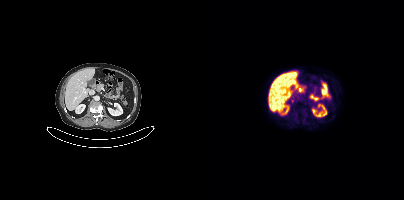
{"modality":"PSMA PET/CT","view":"axial","tracer":"18F-PSMA","image_size":[404,200],"boxes_on":"pet_panel","coord_format":"x0,y0,x1,y1","lesion_bboxes":[],"small_foci_centers":[[292,100]]}